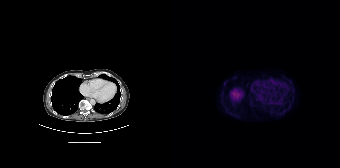
Negative for PSMA-avid disease on this slice. Left: CT. Right: PSMA PET, same axial level, [18F]PSMA-1007 tracer. Acquired on Siemens Biograph 64-4R TruePoint. PET matrix 168×168, 4.1 mm in-plane voxel size.